modality: PSMA PET/CT | tracer: [18F]PSMA-1007 | view: axial
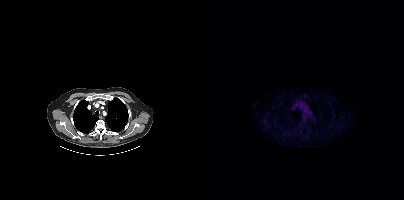
Negative for PSMA-avid disease on this slice.